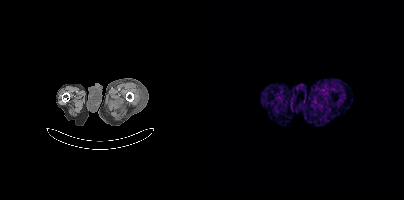
{"modality":"PSMA PET/CT","view":"axial","tracer":"68Ga","image_size":[404,200],"boxes_on":"pet_panel","coord_format":"x0,y0,x1,y1","psma_avid_lesions":false}